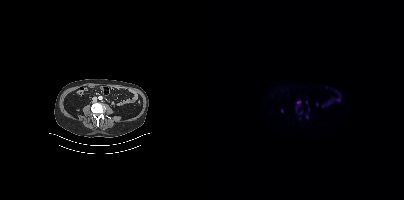
Two-panel axial: CT | PSMA PET, 18F tracer. Slice 159 of 395. Coordinates are pixels of the whole 404×200 image, on the PET (right) panel. (showing 2 of 4 foci) PSMA-avid tumor lesion bounding box (x0, y0)-(x1, y1): (297, 100)-(300, 104). Small PSMA-avid focus (2 to 4 PET voxels across) near (center x, center y): (301, 112).